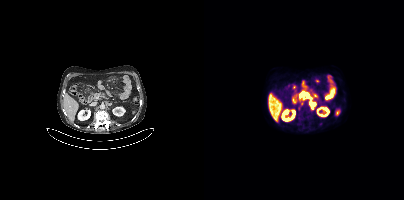
{"modality":"PSMA PET/CT","view":"axial","tracer":"18F-PSMA","image_size":[404,200],"boxes_on":"pet_panel","coord_format":"x0,y0,x1,y1","partial":true,"lesion_bboxes":[[309,101,315,108],[300,92,308,96]],"small_foci_centers":[[302,102]]}